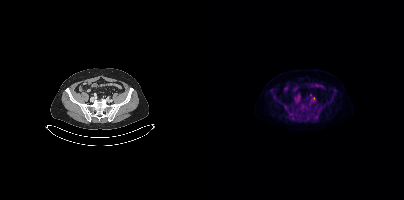
Only PSMA-avid lesion pieces thinner than 2 PET voxels on this slice (not listed).